Facial anatomy redacted by setting a rectangular region of the head to black. Two-panel axial: CT | PSMA PET, 18F-PSMA tracer. Acquired on Siemens Biograph mCT Flow 20. PET matrix 200×200, 4.1 mm in-plane voxel size.
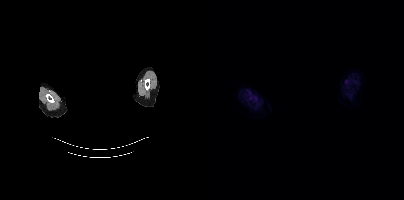
No PSMA-avid tumor lesions on this slice.